Paired axial CT (left) and PSMA PET (right), [18F]PSMA-1007 tracer. Acquired on Siemens Biograph mCT Flow 20. PET matrix 200×200, 4.1 mm in-plane voxel size.
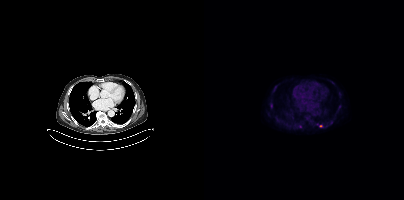
Coordinates are pixels of the whole 404×200 image, on the PET (right) panel. (showing 2 of 3 foci) Small PSMA-avid foci (2 to 4 PET voxels across) near (center x, center y): (271, 104); (320, 125).